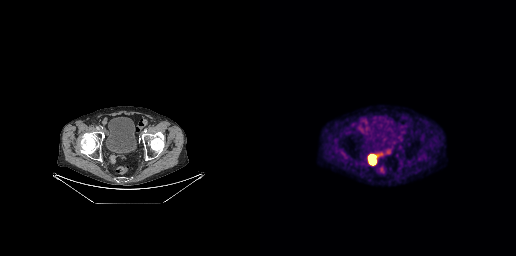
Technique: Two-panel axial: CT | PSMA PET, 18F tracer. acquired on GE Discovery 690. PET matrix 256×256, 2.7 mm in-plane voxel size.
Findings: Coordinates are pixels of the whole 516×256 image, on the PET (right) panel. PSMA-avid tumor lesion bounding box (x0,y0,x1,y1): [368,154,376,165].